- Left: CT. Right: PSMA PET, same axial level, [18F]PSMA-1007 tracer
- acquired on Siemens Biograph mCT Flow 20
- slice 137 of 411
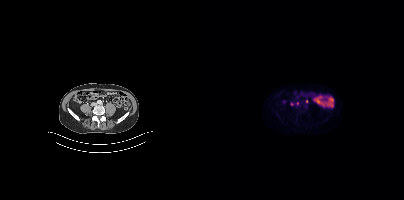
Findings: Coordinates are pixels of the whole 404×200 image, on the PET (right) panel. (showing 2 of 3 foci) Small PSMA-avid foci (2 to 4 PET voxels across) near (center x, center y): (292, 104) | (306, 101).